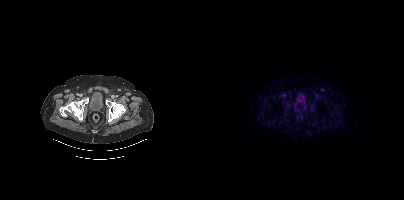
{"modality":"PSMA PET/CT","view":"axial","tracer":"[18F]PSMA-1007","image_size":[404,200],"boxes_on":"pet_panel","coord_format":"x0,y0,x1,y1","lesion_bboxes":[],"small_foci_centers":[[322,89]]}